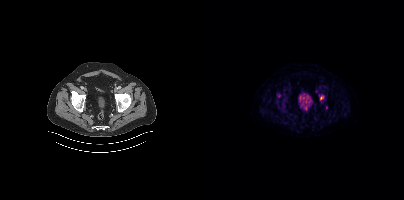
Technique: Paired axial CT (left) and PSMA PET (right), 18F tracer. slice position z = -810 mm. PET matrix 200×200, 4.1 mm in-plane voxel size.
Findings: Coordinates are pixels of the whole 404×200 image, on the PET (right) panel. PSMA-avid tumor lesion bounding box (x1, y1, x2, y2): x1=320 y1=95 x2=324 y2=100. Small PSMA-avid focus (2 to 4 PET voxels across) near (center x, center y): (279, 95).